Two-panel axial: CT | PSMA PET, 68Ga tracer.
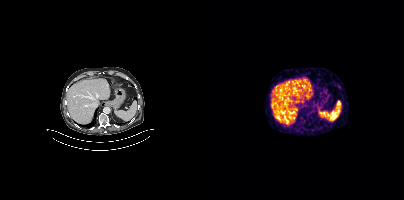
This slice has no annotated PSMA-avid lesion.